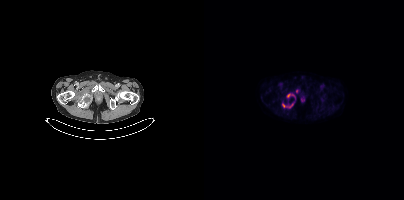
Paired axial CT (left) and PSMA PET (right), [18F]PSMA-1007 tracer.
Coordinates are pixels of the whole 404×200 image, on the PET (right) panel. PSMA-avid tumor lesion bounding boxes (partial; 1 more focus not listed):
| # | x0 | y0 | x1 | y1 |
|---|---|---|---|---|
| 1 | 288 | 102 | 294 | 108 |
| 2 | 287 | 93 | 293 | 97 |
| 3 | 282 | 103 | 285 | 107 |